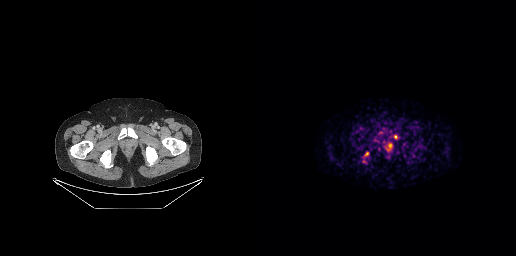
modality: PSMA PET/CT | tracer: [68Ga]Ga-PSMA-11 | view: axial
Coordinates are pixels of the whole 516×256 image, on the PET (right) panel. PSMA-avid tumor lesion bounding boxes (x0, y0)-(x1, y1): (388, 143)-(392, 147) / (365, 152)-(368, 156). Small PSMA-avid foci (2 to 4 PET voxels across) near (center x, center y): (395, 136) / (363, 161).